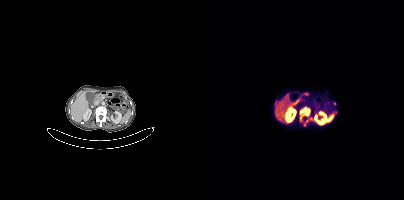
{"modality":"PSMA PET/CT","view":"axial","tracer":"[68Ga]Ga-PSMA-11","image_size":[404,200],"boxes_on":"pet_panel","coord_format":"x0,y0,x1,y1","lesion_bboxes":[[300,107,309,119]],"small_foci_centers":[[334,103],[306,120],[304,124]]}